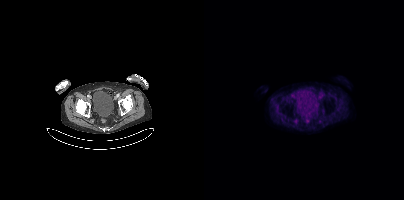
modality: PSMA PET/CT | tracer: 18F | view: axial | PET matrix: 200×200
No PSMA-avid tumor lesions on this slice.